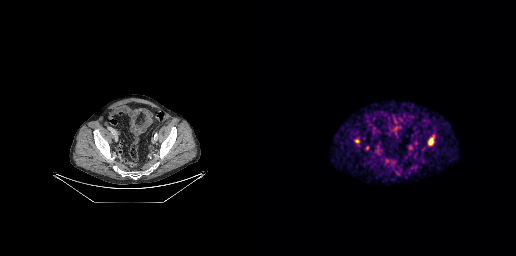
Coordinates are pixels of the whole 516×256 image, on the PET (right) panel. Small PSMA-avid foci (2 to 4 PET voxels across) near (center x, center y): (430, 141); (357, 141); (367, 147).